Paired axial CT (left) and PSMA PET (right), 18F-PSMA tracer. Acquired on Siemens Biograph mCT Flow 20. Slice position z = -582 mm. PET matrix 200×200, 4.1 mm in-plane voxel size.
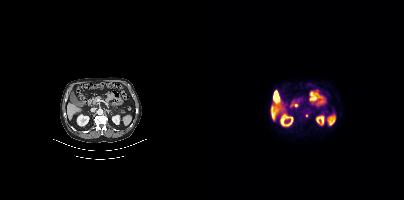
Coordinates are pixels of the whole 404×200 image, on the PET (right) panel. Small PSMA-avid focus (2 to 4 PET voxels across) near (center x, center y): (306, 116).